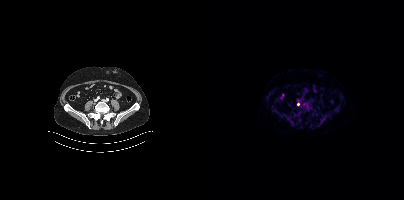
{"modality":"PSMA PET/CT","view":"axial","tracer":"18F","image_size":[404,200],"boxes_on":"pet_panel","coord_format":"x0,y0,x1,y1","lesion_bboxes":[],"small_foci_centers":[[298,104]]}